modality: PSMA PET/CT | tracer: [18F]PSMA-1007 | view: axial | PET matrix: 256×256
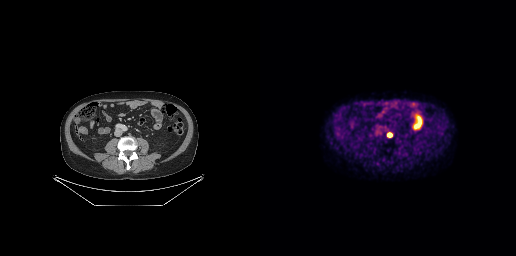
Coordinates are pixels of the whole 516×256 image, on the PET (right) panel. PSMA-avid tumor lesion bounding box (x0, y0)-(x1, y1): (387, 133)-(392, 136).